Paired axial CT (left) and PSMA PET (right), [68Ga]Ga-PSMA-11 tracer. Acquired on Siemens Biograph mCT Flow 20.
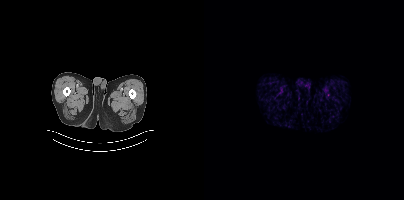
Negative for PSMA-avid disease on this slice.